De-identified by setting a box covering the face to black before release.
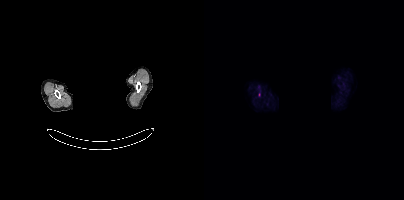
Only PSMA-avid lesion pieces thinner than 2 PET voxels on this slice (not listed).